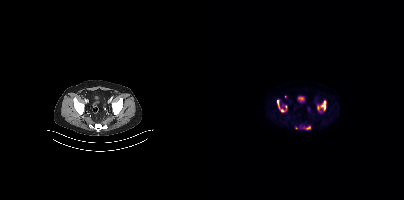
{"image_size":[404,200],"boxes_on":"pet_panel","coord_format":"x0,y0,x1,y1","lesion_bboxes":[[317,100,326,112],[277,100,286,112],[306,126,310,129]],"small_foci_centers":[[285,96],[296,127]],"modality":"PSMA PET/CT","view":"axial","tracer":"18F"}